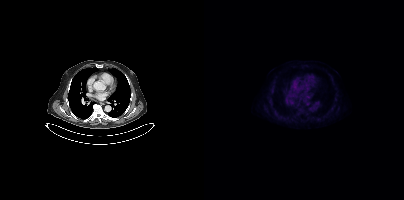
{"image_size":[404,200],"boxes_on":"pet_panel","coord_format":"x0,y0,x1,y1","psma_avid_lesions":false,"modality":"PSMA PET/CT","view":"axial","tracer":"18F-PSMA"}